modality: PSMA PET/CT | tracer: 18F-PSMA | view: axial | PET matrix: 200×200
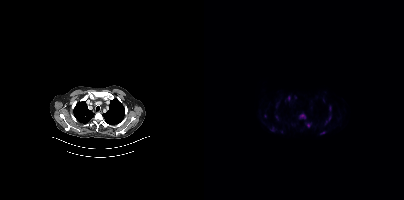
Coordinates are pixels of the whole 404×200 image, on the PET (right) panel. (showing 9 of 11 foci) PSMA-avid tumor lesion bounding boxes (x1, y1, x2, y2): x1=298 y1=112 x2=306 y2=118; x1=288 y1=96 x2=290 y2=100; x1=329 y1=106 x2=331 y2=110; x1=329 y1=116 x2=330 y2=120. Small PSMA-avid foci (2 to 4 PET voxels across) near (center x, center y): (308, 125); (322, 132); (326, 121); (323, 100); (276, 116).